Technique: Left: CT. Right: PSMA PET, same axial level, 68Ga tracer. slice position z = -287 mm. PET matrix 256×256, 2.7 mm in-plane voxel size.
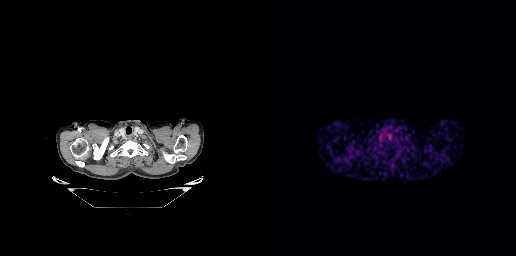
Findings: No PSMA-avid tumor lesions on this slice.